Technique: Two-panel axial: CT | PSMA PET, 18F tracer. acquired on Siemens Biograph mCT Flow 20. PET matrix 200×200, 4.1 mm in-plane voxel size.
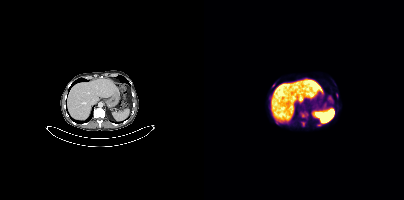
Findings: Coordinates are pixels of the whole 404×200 image, on the PET (right) panel. (showing 1 of 3 foci) Small PSMA-avid focus (2 to 4 PET voxels across) near (center x, center y): (302, 115).